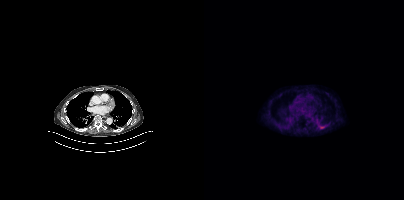
Two-panel axial: CT | PSMA PET, 18F-PSMA tracer. Acquired on Siemens Biograph mCT Flow 20.
Coordinates are pixels of the whole 404×200 image, on the PET (right) panel. PSMA-avid tumor lesion bounding boxes:
| # | x0 | y0 | x1 | y1 |
|---|---|---|---|---|
| 1 | 319 | 126 | 324 | 128 |